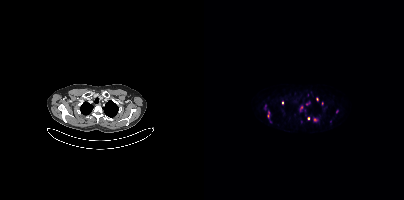
Coordinates are pixels of the whole 404×200 image, on the PET (right) panel. (showing 8 of 10 foci) PSMA-avid tumor lesion bounding boxes (x0, y0)-(x1, y1): (313, 118)-(317, 121) / (264, 105)-(266, 109) / (268, 112)-(269, 116). Small PSMA-avid foci (2 to 4 PET voxels across) near (center x, center y): (301, 107) / (336, 111) / (322, 103) / (282, 102) / (308, 118).